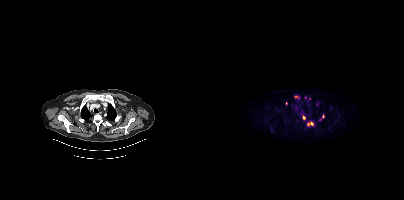
Two-panel axial: CT | PSMA PET, 18F tracer.
Coordinates are pixels of the whole 404×200 image, on the PET (right) panel. PSMA-avid tumor lesion bounding boxes (partial; 1 more focus not listed):
| # | x0 | y0 | x1 | y1 |
|---|---|---|---|---|
| 1 | 307 | 122 | 313 | 125 |
| 2 | 316 | 102 | 318 | 106 |
| 3 | 320 | 115 | 324 | 120 |
| 4 | 294 | 96 | 298 | 98 |
Small PSMA-avid foci (2 to 4 PET voxels across) near (center x, center y): (304, 117); (331, 107); (309, 98); (286, 103).